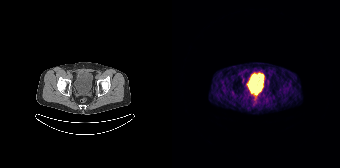
- Paired axial CT (left) and PSMA PET (right), [68Ga]Ga-PSMA-11 tracer
- acquired on Siemens Biograph 64-4R TruePoint
- slice position z = -674 mm
- PET matrix 168×168, 4.1 mm in-plane voxel size
Findings: Coordinates are pixels of the whole 340×168 image, on the PET (right) panel. Small PSMA-avid focus (2 to 4 PET voxels across) near (center x, center y): (242, 81).